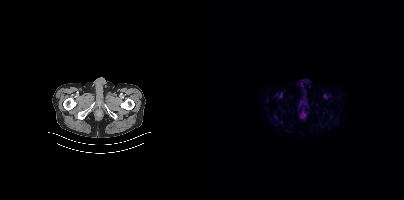
- Paired axial CT (left) and PSMA PET (right), [18F]PSMA-1007 tracer
- PET matrix 200×200, 4.1 mm in-plane voxel size
Findings: Negative for PSMA-avid disease on this slice.